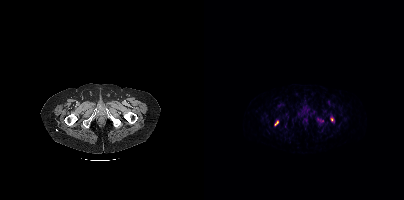
Coordinates are pixels of the whole 404×200 image, on the PET (right) panel. (showing 2 of 3 foci) PSMA-avid tumor lesion bounding box (x0, y0)-(x1, y1): (275, 121)-(278, 125). Small PSMA-avid focus (2 to 4 PET voxels across) near (center x, center y): (331, 119).